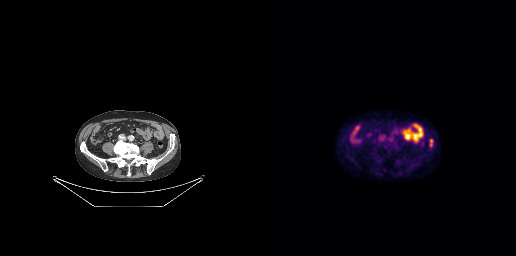
Findings: Coordinates are pixels of the whole 516×256 image, on the PET (right) panel. PSMA-avid tumor lesion bounding box (x0, y0)-(x1, y1): (430, 139)-(432, 146).
Technique: Two-panel axial: CT | PSMA PET, 18F-PSMA tracer. acquired on GE Discovery 690. PET matrix 256×256, 2.7 mm in-plane voxel size.